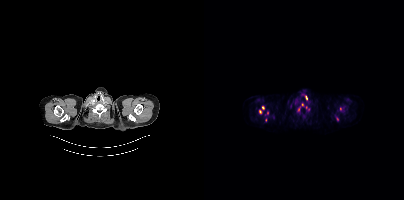
{"modality":"PSMA PET/CT","view":"axial","tracer":"[18F]PSMA-1007","image_size":[404,200],"boxes_on":"pet_panel","coord_format":"x0,y0,x1,y1","partial":true,"lesion_bboxes":[],"small_foci_centers":[[263,107],[260,111]]}